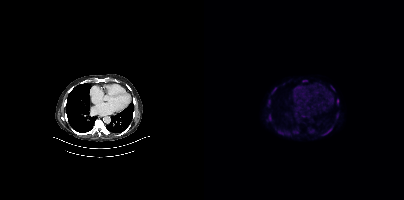
Coordinates are pixels of the whole 404×200 image, on the PET (right) panel. (showing 8 of 12 foci) PSMA-avid tumor lesion bounding boxes (x1, y1, x2, y2): x1=267 y1=99 x2=270 y2=106 | x1=323 y1=129 x2=331 y2=135 | x1=269 y1=115 x2=271 y2=120 | x1=303 y1=80 x2=307 y2=81 | x1=337 y1=99 x2=338 y2=103 | x1=331 y1=86 x2=334 y2=90. Small PSMA-avid foci (2 to 4 PET voxels across) near (center x, center y): (337, 115) | (277, 130).